Left: CT. Right: PSMA PET, same axial level, [18F]PSMA-1007 tracer. Slice position z = -1223 mm. PET matrix 200×200, 4.1 mm in-plane voxel size.
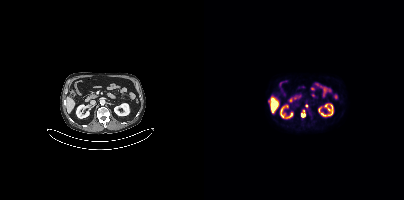
Coordinates are pixels of the whole 404×200 image, on the PET (right) panel. Small PSMA-avid focus (2 to 4 PET voxels across) near (center x, center y): (303, 111).